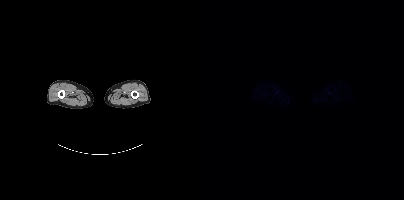
{"modality":"PSMA PET/CT","view":"axial","tracer":"18F-PSMA","image_size":[404,200],"boxes_on":"pet_panel","coord_format":"x0,y0,x1,y1","psma_avid_lesions":false}